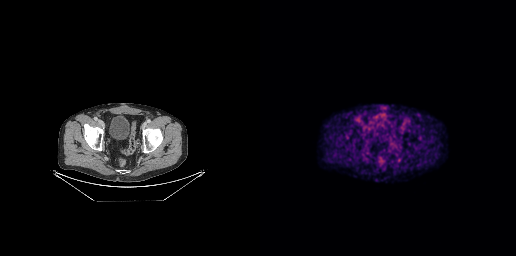
Left: CT. Right: PSMA PET, same axial level, 18F tracer. Slice position z = -691 mm. PET matrix 256×256, 2.7 mm in-plane voxel size. Only PSMA-avid lesion pieces thinner than 2 PET voxels on this slice (not listed).